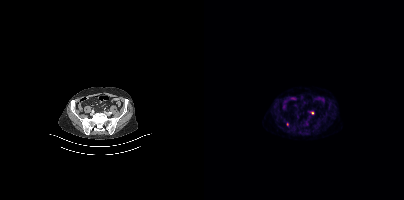
modality: PSMA PET/CT | tracer: 18F-PSMA | view: axial
Coordinates are pixels of the whole 404×200 image, on the PET (right) panel. Small PSMA-avid foci (2 to 4 PET voxels across) near (center x, center y): (312, 112) | (287, 123).